Technique: Paired axial CT (left) and PSMA PET (right), [68Ga]Ga-PSMA-11 tracer.
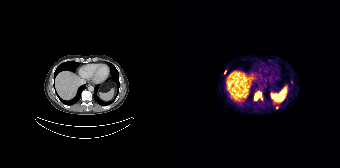
Findings: Coordinates are pixels of the whole 340×168 image, on the PET (right) panel. (showing 2 of 4 foci) PSMA-avid tumor lesion bounding box (x1, y1, x2, y2): x1=254 y1=91 x2=262 y2=100. Small PSMA-avid focus (2 to 4 PET voxels across) near (center x, center y): (225, 72).